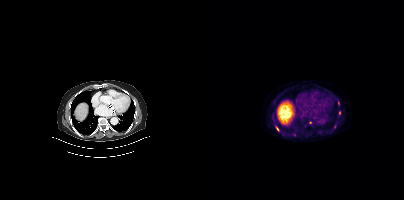
{"image_size":[404,200],"boxes_on":"pet_panel","coord_format":"x0,y0,x1,y1","partial":true,"lesion_bboxes":[[276,127,279,131],[334,124,336,128],[272,114,273,118]],"small_foci_centers":[[294,135],[339,112],[310,122],[338,103]],"modality":"PSMA PET/CT","view":"axial","tracer":"[18F]PSMA-1007"}